Two-panel axial: CT | PSMA PET, [18F]PSMA-1007 tracer. Acquired on Siemens Biograph mCT Flow 20. Slice position z = -307 mm. A rectangle over the head was blacked out to remove identifiable facial features.
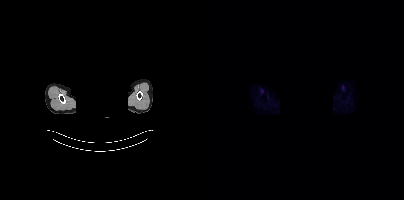
No tumor lesions annotated on this slice.